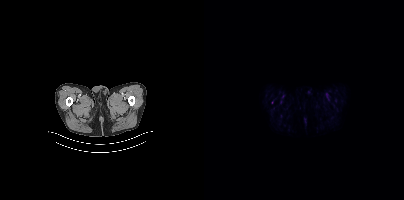
{"modality":"PSMA PET/CT","view":"axial","tracer":"[18F]PSMA-1007","image_size":[404,200],"boxes_on":"pet_panel","coord_format":"x0,y0,x1,y1","partial":true,"lesion_bboxes":[]}